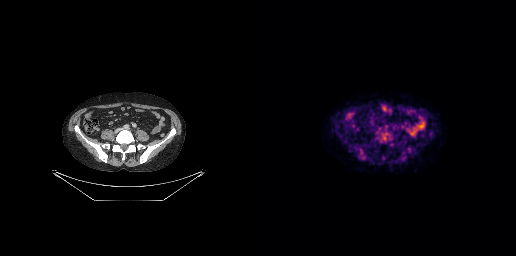
No PSMA-avid tumor lesions on this slice. Left: CT. Right: PSMA PET, same axial level, 18F tracer. Slice position z = -586 mm.